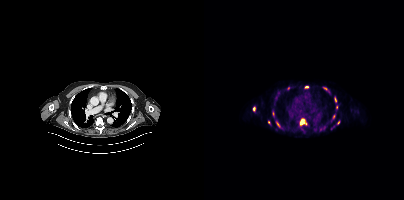
{"modality":"PSMA PET/CT","view":"axial","tracer":"[18F]PSMA-1007","image_size":[404,200],"boxes_on":"pet_panel","coord_format":"x0,y0,x1,y1","partial":true,"lesion_bboxes":[[300,119,306,125],[334,97,336,102],[323,87,327,90],[276,122,279,126]],"small_foci_centers":[[306,87],[338,122],[288,88],[333,116],[336,107],[253,109],[268,122]]}